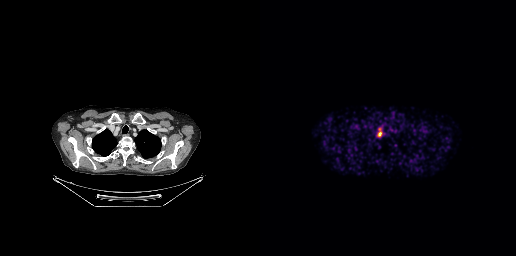
{"image_size":[516,256],"boxes_on":"pet_panel","coord_format":"x0,y0,x1,y1","lesion_bboxes":[[378,127,381,136]],"modality":"PSMA PET/CT","view":"axial","tracer":"[68Ga]Ga-PSMA-11"}